modality: PSMA PET/CT | tracer: [18F]PSMA-1007 | view: axial
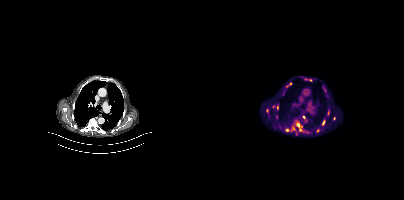
Coordinates are pixels of the whole 404×200 image, on the PET (right) panel. (showing 9 of 11 foci) PSMA-avid tumor lesion bounding boxes (x0,y0,x1,y1): [282,82,292,95] [293,121,300,127] [272,104,278,110] [266,108,268,113]. Small PSMA-avid foci (2 to 4 PET voxels across) near (center x, center y): (276, 116) (334, 118) (324, 121) (303, 116) (300, 129).